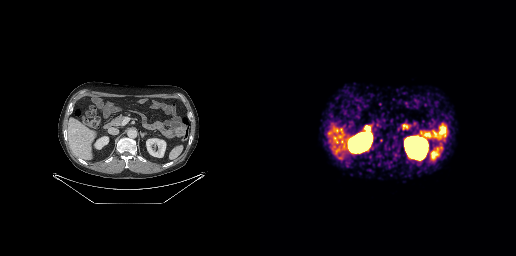
No tumor lesions annotated on this slice.